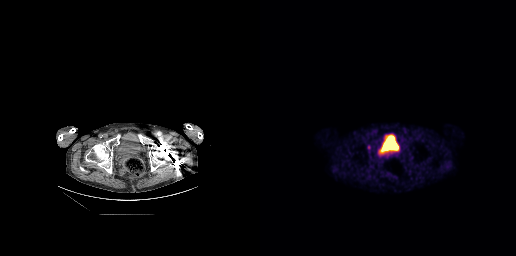
Coordinates are pixels of the whole 516×256 image, on the PET (right) panel. Small PSMA-avid focus (2 to 4 PET voxels across) near (center x, center y): (368, 146).
modality: PSMA PET/CT | tracer: [18F]PSMA-1007 | view: axial | PET matrix: 256×256